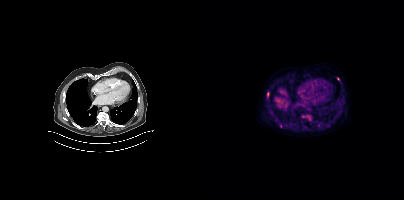
{"modality":"PSMA PET/CT","view":"axial","tracer":"18F","image_size":[404,200],"boxes_on":"pet_panel","coord_format":"x0,y0,x1,y1","partial":true,"lesion_bboxes":[[302,115,311,120],[267,92,268,97]],"small_foci_centers":[[280,126]]}